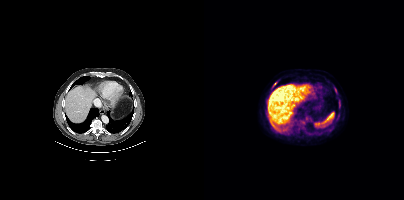
Coordinates are pixels of the whole 404×200 image, on the PET (right) panel. PSMA-avid tumor lesion bounding box (x1, y1, x2, y2): x1=273 y1=82 x2=276 y2=86. Small PSMA-avid foci (2 to 4 PET voxels across) near (center x, center y): (335, 90); (339, 106).